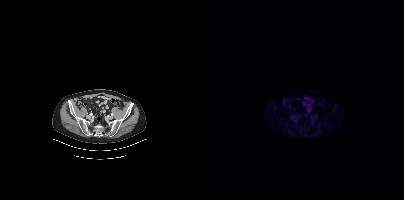
{"image_size":[404,200],"boxes_on":"pet_panel","coord_format":"x0,y0,x1,y1","psma_avid_lesions":false,"modality":"PSMA PET/CT","view":"axial","tracer":"[18F]PSMA-1007"}